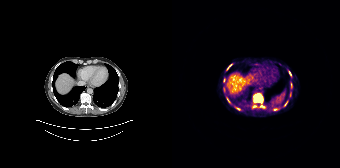
{"modality":"PSMA PET/CT","view":"axial","tracer":"68Ga-PSMA","image_size":[340,168],"boxes_on":"pet_panel","coord_format":"x0,y0,x1,y1","partial":true,"lesion_bboxes":[[254,93,262,102],[273,108,277,110],[226,97,230,103],[289,71,291,75],[236,108,240,110],[227,64,231,69],[284,101,287,106],[260,106,264,107]]}